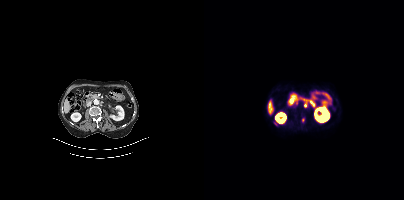
Findings: Coordinates are pixels of the whole 404×200 image, on the PET (right) panel. Small PSMA-avid foci (2 to 4 PET voxels across) near (center x, center y): (305, 105) (302, 120) (275, 123).
Technique: Paired axial CT (left) and PSMA PET (right), [68Ga]Ga-PSMA-11 tracer. slice position z = -1316 mm. PET matrix 200×200, 4.1 mm in-plane voxel size.